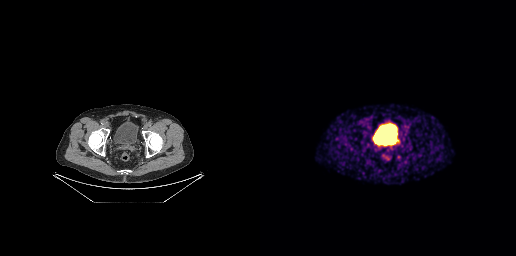
Coordinates are pixels of the whole 516×256 image, on the PET (right) panel. Small PSMA-avid focus (2 to 4 PET voxels across) near (center x, center y): (397, 141).
modality: PSMA PET/CT | tracer: 68Ga | view: axial